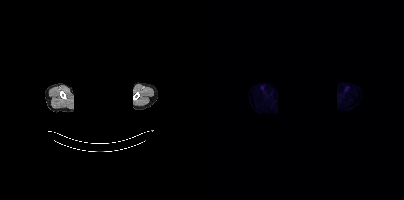
De-identified by setting a box covering the face to black before release. Paired axial CT (left) and PSMA PET (right), 18F tracer. Slice position z = -854 mm. PET matrix 200×200, 4.1 mm in-plane voxel size. No PSMA-avid tumor lesions on this slice.